- Left: CT. Right: PSMA PET, same axial level, 18F tracer
- acquired on Siemens Biograph mCT Flow 20
- PET matrix 200×200, 4.1 mm in-plane voxel size
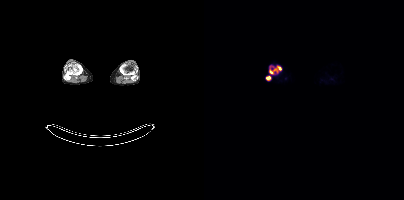
Findings: Coordinates are pixels of the whole 404×200 image, on the PET (right) panel. PSMA-avid tumor lesion bounding boxes (x0, y0)-(x1, y1): (270, 66)-(281, 73) | (266, 76)-(270, 80).